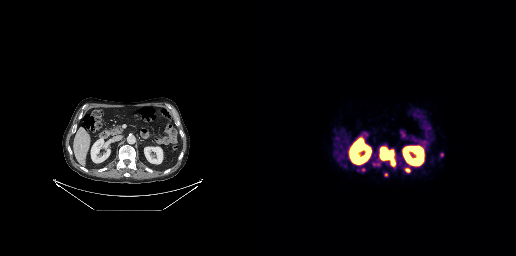
modality: PSMA PET/CT | tracer: 68Ga | view: axial | PET matrix: 256×256
Coordinates are pixels of the whole 516×256 image, on the PET (right) panel. PSMA-avid tumor lesion bounding boxes (x0, y0)-(x1, y1): (381, 146)-(395, 164) / (405, 168)-(410, 172). Small PSMA-avid foci (2 to 4 PET voxels across) near (center x, center y): (441, 154) / (386, 174).